- Paired axial CT (left) and PSMA PET (right), [18F]PSMA-1007 tracer
- acquired on Siemens Biograph mCT Flow 20
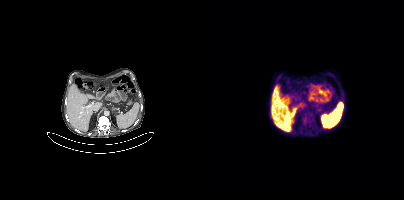
Findings: Coordinates are pixels of the whole 404×200 image, on the PET (right) panel. (showing 2 of 3 foci) PSMA-avid tumor lesion bounding box (x1, y1, x2, y2): x1=303 y1=116 x2=306 y2=124. Small PSMA-avid focus (2 to 4 PET voxels across) near (center x, center y): (308, 120).